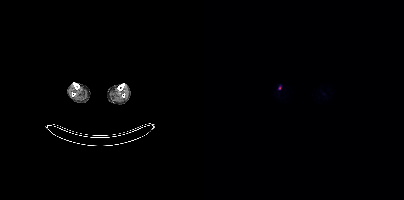
Coordinates are pixels of the whole 404×200 image, on the PET (right) panel. Small PSMA-avid focus (2 to 4 PET voxels across) near (center x, center y): (279, 88).
modality: PSMA PET/CT | tracer: 18F-PSMA | view: axial | PET matrix: 200×200